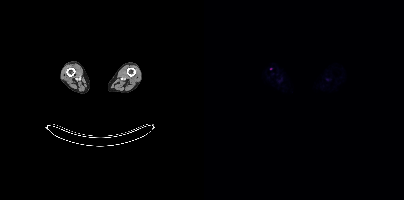
{"modality":"PSMA PET/CT","view":"axial","tracer":"[18F]PSMA-1007","image_size":[404,200],"boxes_on":"pet_panel","coord_format":"x0,y0,x1,y1","lesion_bboxes":[],"small_foci_centers":[[271,68]]}